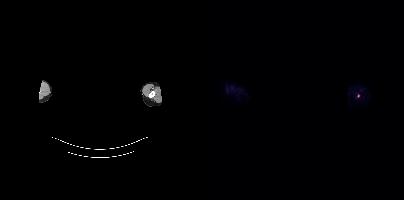
Coordinates are pixels of the whole 404×200 image, on the PET (right) panel. Small PSMA-avid focus (2 to 4 PET voxels across) near (center x, center y): (358, 96).
modality: PSMA PET/CT | tracer: 18F-PSMA | view: axial | de-identification: head region blanked (face removed)